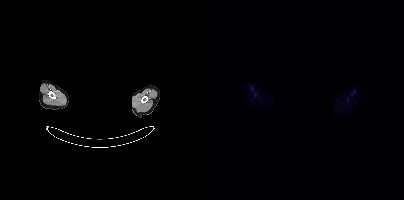
A rectangular block over the head has been blanked out for de-identification.
Negative for PSMA-avid disease on this slice.